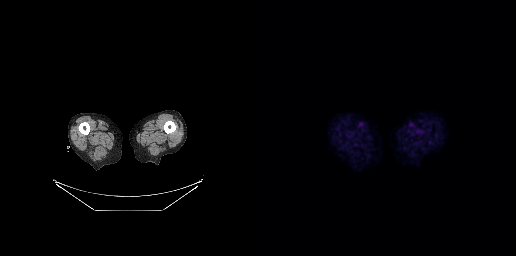
No PSMA-avid tumor lesions on this slice.
modality: PSMA PET/CT | tracer: 18F | view: axial